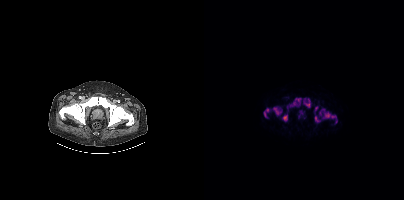
Coordinates are pixels of the whole 404×200 image, on the PET (right) panel. (showing 7 of 8 foci) PSMA-avid tumor lesion bounding boxes (x0, y0)-(x1, y1): (290, 97)-(310, 107) | (319, 109)-(337, 123) | (273, 107)-(281, 115) | (263, 108)-(270, 118) | (282, 114)-(287, 121) | (314, 116)-(320, 122) | (315, 106)-(318, 111).